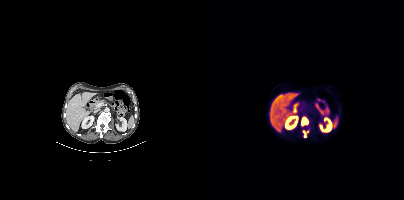
- Paired axial CT (left) and PSMA PET (right), 18F-PSMA tracer
Findings: Coordinates are pixels of the whole 404×200 image, on the PET (right) panel. PSMA-avid tumor lesion bounding boxes (x0,y0,x1,y1): [302,118,307,125] [303,131,306,136]. Small PSMA-avid focus (2 to 4 PET voxels across) near (center x, center y): (307, 131).